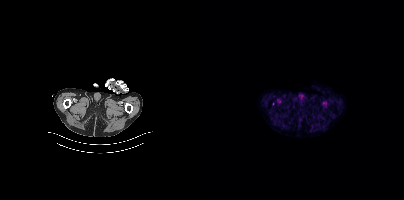
modality: PSMA PET/CT | tracer: [18F]PSMA-1007 | view: axial
Only PSMA-avid lesion pieces thinner than 2 PET voxels on this slice (not listed).